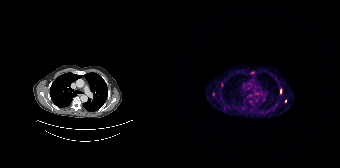
modality: PSMA PET/CT | tracer: 68Ga | view: axial
Coordinates are pixels of the whole 340×168 image, on the PET (right) panel. PSMA-avid tumor lesion bounding box (x0, y0)-(x1, y1): (280, 89)-(281, 93). Small PSMA-avid foci (2 to 4 PET voxels across) near (center x, center y): (221, 84) | (285, 100).